Technique: Two-panel axial: CT | PSMA PET, [68Ga]Ga-PSMA-11 tracer.
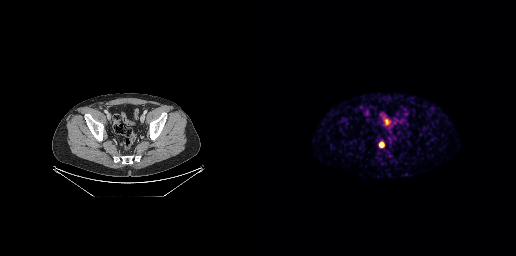
Findings: Coordinates are pixels of the whole 516×256 image, on the PET (right) panel. Small PSMA-avid focus (2 to 4 PET voxels across) near (center x, center y): (381, 144).